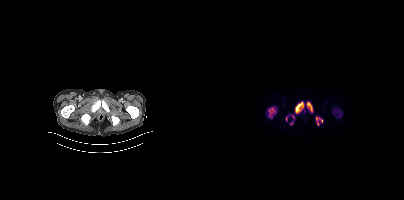
Technique: Two-panel axial: CT | PSMA PET, 18F-PSMA tracer. slice 44 of 387. PET matrix 200×200, 4.1 mm in-plane voxel size.
Findings: Coordinates are pixels of the whole 404×200 image, on the PET (right) panel. (showing 7 of 9 foci) PSMA-avid tumor lesion bounding boxes (x0,y0,x1,y1): [295,102,303,113], [268,107,276,117], [307,102,312,112], [316,117,319,121]. Small PSMA-avid foci (2 to 4 PET voxels across) near (center x, center y): (321, 120), (317, 124), (291, 123).